Technique: Paired axial CT (left) and PSMA PET (right), 18F-PSMA tracer.
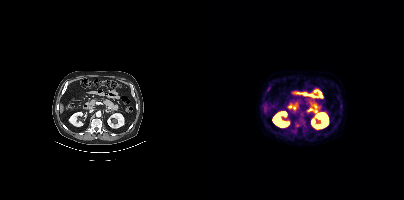
Findings: Coordinates are pixels of the whole 404×200 image, on the PET (right) panel. Small PSMA-avid focus (2 to 4 PET voxels across) near (center x, center y): (298, 125).